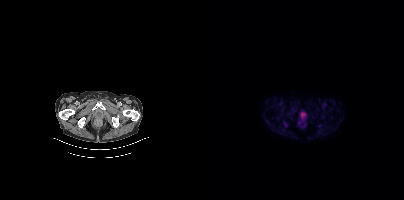
This slice has no annotated PSMA-avid lesion.